- Paired axial CT (left) and PSMA PET (right), [68Ga]Ga-PSMA-11 tracer
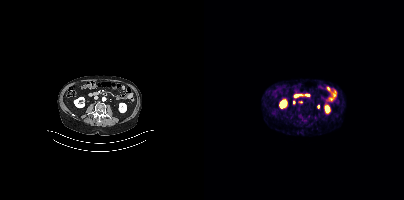
Findings: Only PSMA-avid lesion pieces thinner than 2 PET voxels on this slice (not listed).